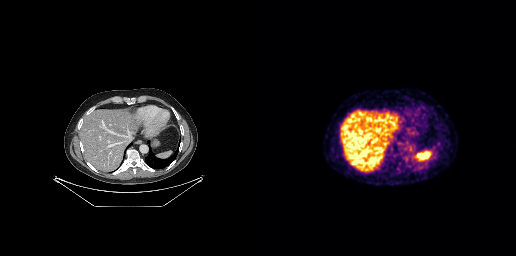
Paired axial CT (left) and PSMA PET (right), [68Ga]Ga-PSMA-11 tracer. Acquired on GE Discovery 690. Slice 169 of 263. PET matrix 256×256, 2.7 mm in-plane voxel size. This slice has no annotated PSMA-avid lesion.